modality: PSMA PET/CT | tracer: 18F-PSMA | view: axial
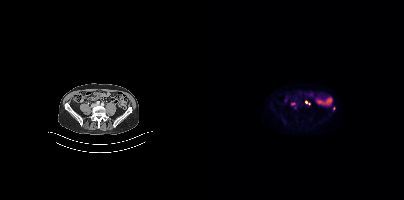
Coordinates are pixels of the whole 404×200 image, on the PET (right) panel. (showing 2 of 3 foci) PSMA-avid tumor lesion bounding box (x1, y1, x2, y2): x1=305 y1=100 x2=310 y2=104. Small PSMA-avid focus (2 to 4 PET voxels across) near (center x, center y): (292, 104).